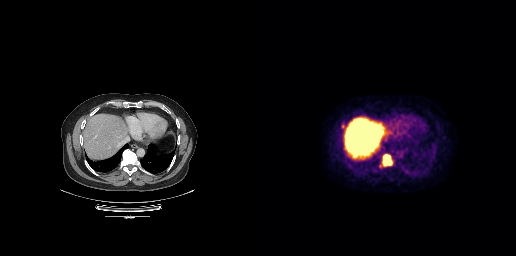
{"image_size":[516,256],"boxes_on":"pet_panel","coord_format":"x0,y0,x1,y1","lesion_bboxes":[[382,154,392,166]],"small_foci_centers":[[343,126]],"modality":"PSMA PET/CT","view":"axial","tracer":"[18F]PSMA-1007"}